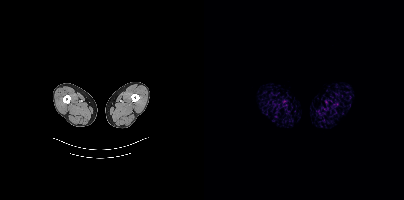
No tumor lesions annotated on this slice. Two-panel axial: CT | PSMA PET, [18F]PSMA-1007 tracer.